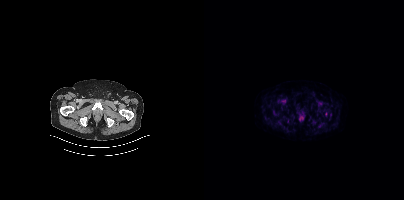
Paired axial CT (left) and PSMA PET (right), [18F]PSMA-1007 tracer. Slice position z = -830 mm. PET matrix 200×200, 4.1 mm in-plane voxel size. No PSMA-avid tumor lesions on this slice.